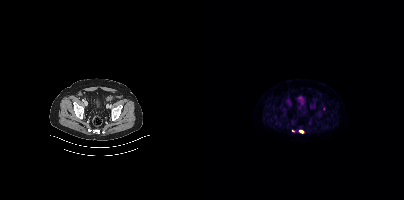
Findings: Coordinates are pixels of the whole 404×200 image, on the PET (right) panel. PSMA-avid tumor lesion bounding box (x0,y0,x1,y1): [299,130,303,132]. Small PSMA-avid focus (2 to 4 PET voxels across) near (center x, center y): (292, 130).
- Left: CT. Right: PSMA PET, same axial level, [18F]PSMA-1007 tracer
- acquired on Siemens Biograph mCT Flow 20
- PET matrix 200×200, 4.1 mm in-plane voxel size